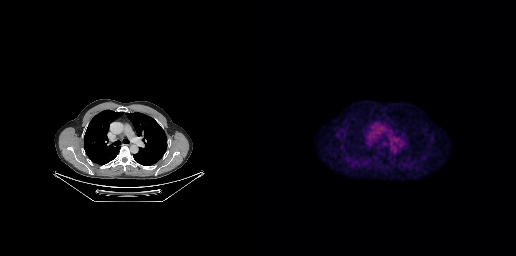
Negative for PSMA-avid disease on this slice.